Left: CT. Right: PSMA PET, same axial level, 18F-PSMA tracer. Slice 366 of 466. PET matrix 200×200, 4.1 mm in-plane voxel size.
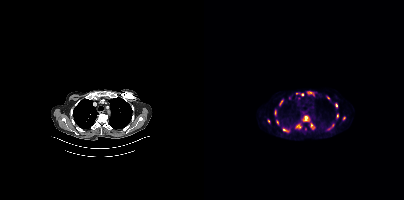
Coordinates are pixels of the whole 404×200 image, on the PET (right) panel. PSMA-avid tumor lesion bounding boxes (partial; 1 more focus not listed):
| # | x0 | y0 | x1 | y1 |
|---|---|---|---|---|
| 1 | 303 | 115 | 309 | 121 |
| 2 | 306 | 91 | 314 | 96 |
| 3 | 296 | 92 | 304 | 96 |
| 4 | 296 | 124 | 301 | 128 |
| 5 | 310 | 123 | 314 | 128 |
| 6 | 274 | 110 | 276 | 115 |
| 7 | 335 | 103 | 337 | 107 |
| 8 | 276 | 120 | 278 | 124 |
Small PSMA-avid foci (2 to 4 PET voxels across) near (center x, center y): (280, 103); (284, 129); (268, 120); (344, 118); (328, 98); (332, 125).